Left: CT. Right: PSMA PET, same axial level, [18F]PSMA-1007 tracer. Acquired on Siemens Biograph mCT Flow 20. Slice 117 of 356.
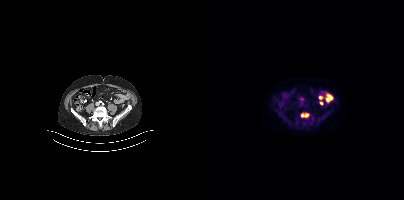
Coordinates are pixels of the whole 404×200 image, on the PET (right) panel. PSMA-avid tumor lesion bounding box (x0, y0)-(x1, y1): (301, 113)-(308, 117).